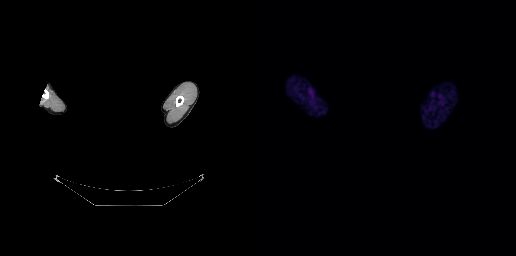
{"modality":"PSMA PET/CT","view":"axial","tracer":"18F-PSMA","image_size":[516,256],"boxes_on":"pet_panel","coord_format":"x0,y0,x1,y1","redaction":"rectangular block over head set to black","psma_avid_lesions":false}